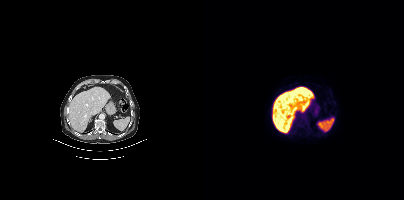
Negative for PSMA-avid disease on this slice.